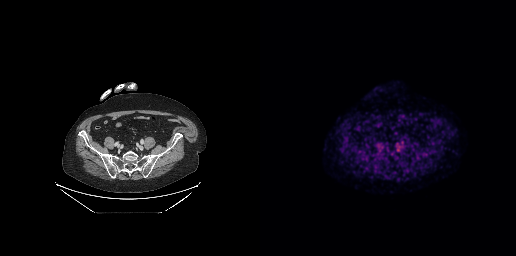
Findings: No tumor lesions annotated on this slice.
- Left: CT. Right: PSMA PET, same axial level, 18F-PSMA tracer
- slice 119 of 299
- PET matrix 256×256, 2.7 mm in-plane voxel size